- Two-panel axial: CT | PSMA PET, 18F tracer
- acquired on Siemens Biograph mCT Flow 20
- PET matrix 200×200, 4.1 mm in-plane voxel size
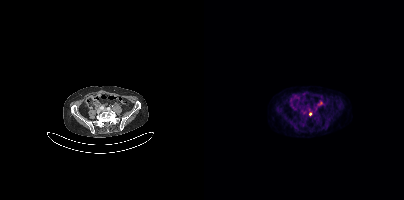
Findings: Coordinates are pixels of the whole 404×200 image, on the PET (right) panel. (showing 1 of 3 foci) Small PSMA-avid focus (2 to 4 PET voxels across) near (center x, center y): (310, 113).